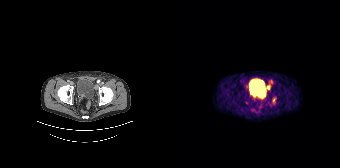
Paired axial CT (left) and PSMA PET (right), 68Ga tracer. Slice 47 of 195. Coordinates are pixels of the whole 340×168 image, on the PET (right) panel. PSMA-avid tumor lesion bounding box (x0,y0,x1,y1): [265,85,270,89]. Small PSMA-avid focus (2 to 4 PET voxels across) near (center x, center y): (273, 100).